Part of this slice was blanked for de-identification. Paired axial CT (left) and PSMA PET (right), 18F-PSMA tracer. Acquired on Siemens Biograph mCT Flow 20.
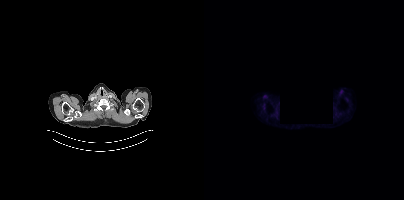
Negative for PSMA-avid disease on this slice.